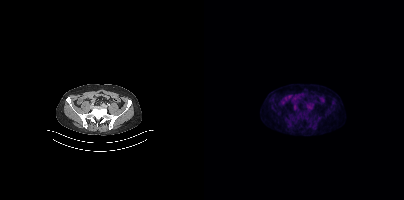
No PSMA-avid tumor lesions on this slice.